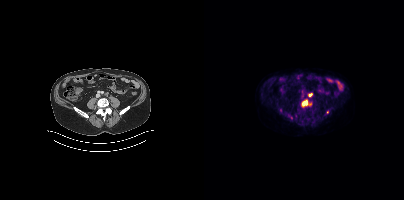
- Two-panel axial: CT | PSMA PET, [18F]PSMA-1007 tracer
Findings: Coordinates are pixels of the whole 404×200 image, on the PET (right) panel. PSMA-avid tumor lesion bounding boxes (x0, y0)-(x1, y1): (301, 101)-(311, 107) | (288, 115)-(292, 119). Small PSMA-avid foci (2 to 4 PET voxels across) near (center x, center y): (310, 95) | (327, 112).